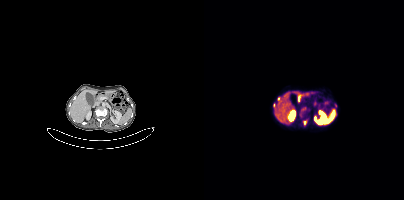
Two-panel axial: CT | PSMA PET, 68Ga tracer. Acquired on Siemens Biograph mCT Flow 20. Slice 176 of 393.
Coordinates are pixels of the whole 404×200 image, on the PET (right) panel. PSMA-avid tumor lesion bounding boxes (partial; 1 more focus not listed):
| # | x0 | y0 | x1 | y1 |
|---|---|---|---|---|
| 1 | 303 | 121 | 306 | 125 |
Small PSMA-avid foci (2 to 4 PET voxels across) near (center x, center y): (278, 99); (335, 104).